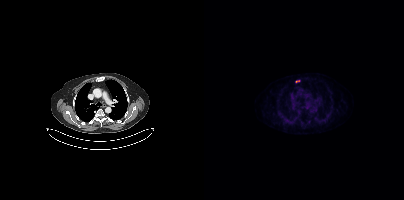
{"modality":"PSMA PET/CT","view":"axial","tracer":"18F-PSMA","image_size":[404,200],"boxes_on":"pet_panel","coord_format":"x0,y0,x1,y1","lesion_bboxes":[],"small_foci_centers":[[297,81]]}